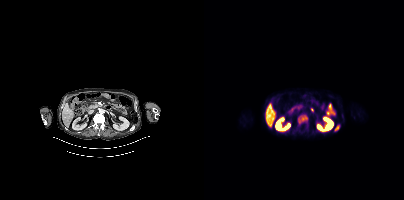
Technique: Two-panel axial: CT | PSMA PET, 18F tracer. slice position z = -1170 mm. PET matrix 200×200, 4.1 mm in-plane voxel size.
Findings: Coordinates are pixels of the whole 404×200 image, on the PET (right) panel. PSMA-avid tumor lesion bounding boxes (x0,y0,x1,y1): [298,115,307,124] [334,125,339,131].